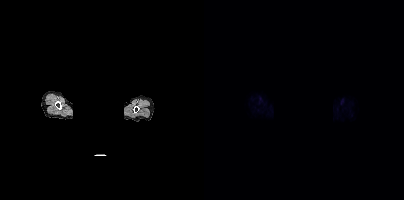
{"image_size":[404,200],"boxes_on":"pet_panel","coord_format":"x0,y0,x1,y1","psma_avid_lesions":false,"modality":"PSMA PET/CT","view":"axial","tracer":"[18F]PSMA-1007","redaction":"facial region redacted"}